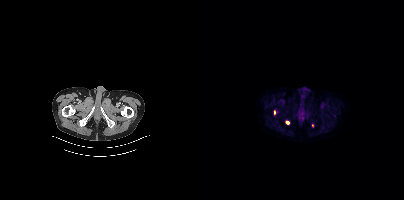
Coordinates are pixels of the whole 404×200 image, on the PET (right) panel. PSMA-avid tumor lesion bounding box (x0, y0)-(x1, y1): (274, 110)-(275, 114). Small PSMA-avid foci (2 to 4 PET voxels across) near (center x, center y): (287, 122) / (312, 125).